Technique: Left: CT. Right: PSMA PET, same axial level, 18F-PSMA tracer. slice position z = -436 mm.
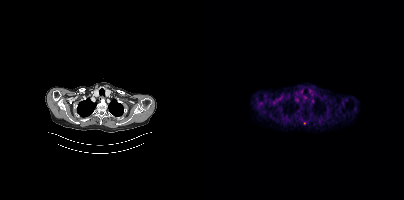
Findings: Coordinates are pixels of the whole 404×200 image, on the PET (right) panel. Small PSMA-avid focus (2 to 4 PET voxels across) near (center x, center y): (304, 123).